Technique: Left: CT. Right: PSMA PET, same axial level, [18F]PSMA-1007 tracer. slice 381 of 409. PET matrix 200×200, 4.1 mm in-plane voxel size.
Note: Head region blanked for anonymization (face removed).
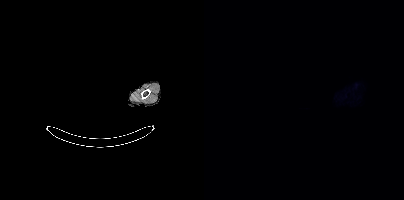
Findings: No tumor lesions annotated on this slice.